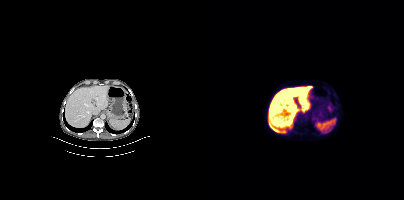
Negative for PSMA-avid disease on this slice.